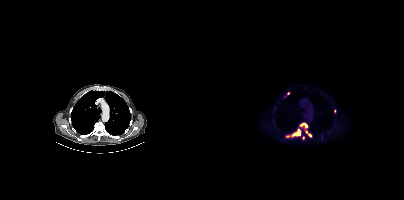
{"modality":"PSMA PET/CT","view":"axial","tracer":"[18F]PSMA-1007","image_size":[404,200],"boxes_on":"pet_panel","coord_format":"x0,y0,x1,y1","lesion_bboxes":[[285,130,300,137],[300,123,307,128],[305,130,311,137]],"small_foci_centers":[[334,111],[303,137],[288,93]]}